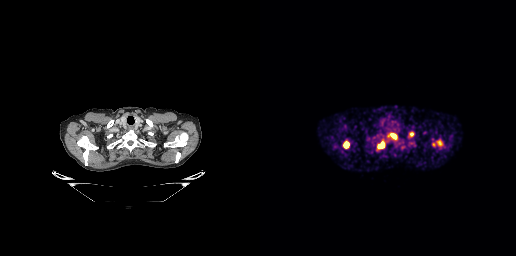
Coordinates are pixels of the whole 516×256 image, on the PET (right) panel. PSMA-avid tumor lesion bounding boxes (x1, y1, x2, y2): x1=343 y1=141 x2=349 y2=148 / x1=378 y1=142 x2=384 y2=148 / x1=391 y1=133 x2=396 y2=138 / x1=409 y1=132 x2=413 y2=136. Small PSMA-avid focus (2 to 4 PET voxels across) near (center x, center y): (440, 143).